Technique: Left: CT. Right: PSMA PET, same axial level, 68Ga tracer. PET matrix 200×200, 4.1 mm in-plane voxel size.
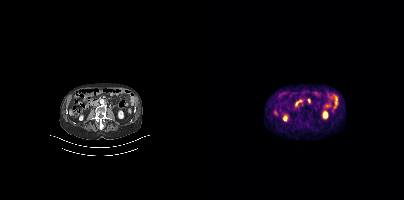
Findings: No PSMA-avid tumor lesions on this slice.